- Paired axial CT (left) and PSMA PET (right), [68Ga]Ga-PSMA-11 tracer
- PET matrix 256×256, 2.7 mm in-plane voxel size
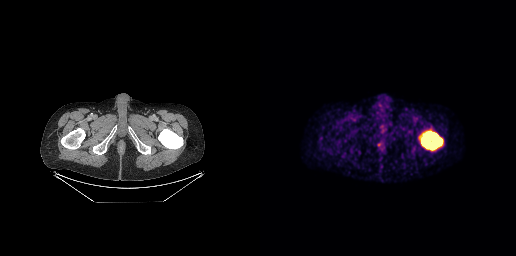
Findings: Coordinates are pixels of the whole 516×256 image, on the PET (right) panel. PSMA-avid tumor lesion bounding box (x0, y0)-(x1, y1): (421, 131)-(442, 150).